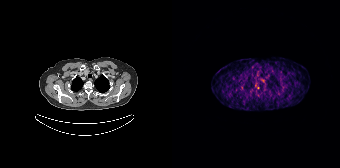
modality: PSMA PET/CT | tracer: 68Ga | view: axial
Only PSMA-avid lesion pieces thinner than 2 PET voxels on this slice (not listed).